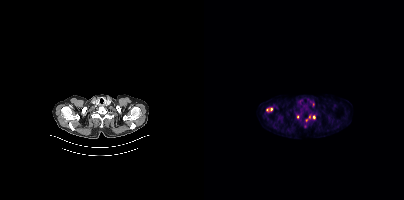
Coordinates are pixels of the whole 404×200 image, on the PET (right) panel. (showing 6 of 7 foci) Small PSMA-avid foci (2 to 4 PET voxels across) near (center x, center y): (314, 116), (271, 109), (297, 117), (309, 116), (306, 120), (267, 109).